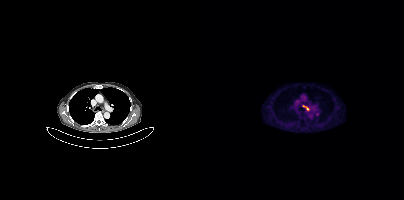
modality: PSMA PET/CT | tracer: [18F]PSMA-1007 | view: axial
Coordinates are pixels of the whole 404×200 image, on the PET (right) panel. PSMA-avid tumor lesion bounding box (x1, y1, x2, y2): x1=302 y1=105 x2=309 y2=110.